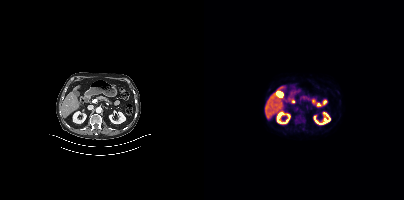
This slice has no annotated PSMA-avid lesion.
modality: PSMA PET/CT | tracer: [18F]PSMA-1007 | view: axial | PET matrix: 200×200